Two-panel axial: CT | PSMA PET, 68Ga-PSMA tracer. Slice 8 of 409. PET matrix 200×200, 4.1 mm in-plane voxel size.
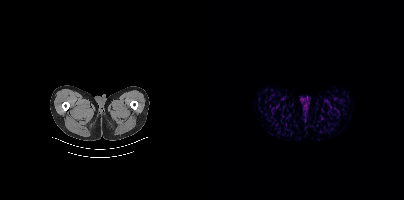
No PSMA-avid tumor lesions on this slice.